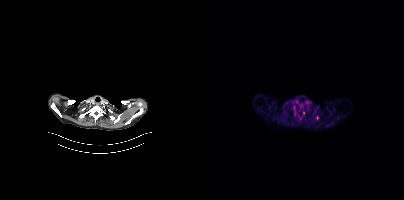
Left: CT. Right: PSMA PET, same axial level, [18F]PSMA-1007 tracer. Slice 344 of 421. Coordinates are pixels of the whole 404×200 image, on the PET (right) panel. (showing 1 of 2 foci) Small PSMA-avid focus (2 to 4 PET voxels across) near (center x, center y): (317, 117).